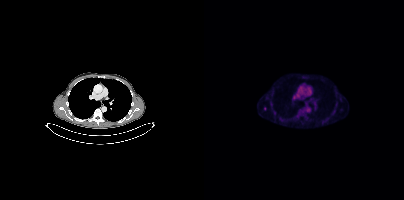
Coordinates are pixels of the whole 404×200 image, on the PET (right) panel. Small PSMA-avid focus (2 to 4 PET voxels across) near (center x, center y): (265, 108).